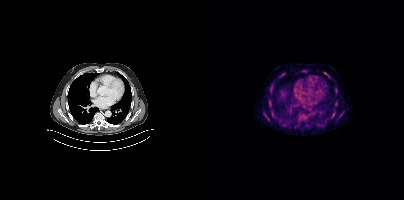
Coordinates are pixels of the whole 404×200 image, on the PET (right) panel. PSMA-avid tumor lesion bounding boxes:
| # | x0 | y0 | x1 | y1 |
|---|---|---|---|---|
| 1 | 264 | 114 | 269 | 120 |
| 2 | 302 | 70 | 306 | 72 |
| 3 | 280 | 72 | 285 | 77 |
| 4 | 331 | 114 | 334 | 118 |
| 5 | 324 | 72 | 328 | 75 |
Small PSMA-avid foci (2 to 4 PET voxels across) near (center x, center y): (336, 89); (270, 87); (269, 103); (272, 113).
Left: CT. Right: PSMA PET, same axial level, 18F-PSMA tracer. PET matrix 200×200, 4.1 mm in-plane voxel size.